- a rectangle over the head was blacked out to remove identifiable facial features
- Paired axial CT (left) and PSMA PET (right), [18F]PSMA-1007 tracer
- acquired on Siemens Biograph mCT Flow 20
- slice 442 of 462
- PET matrix 200×200, 4.1 mm in-plane voxel size
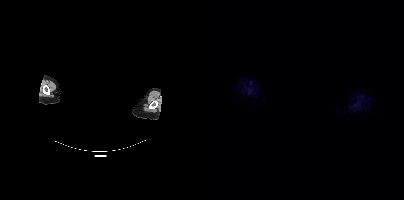
Findings: No tumor lesions annotated on this slice.